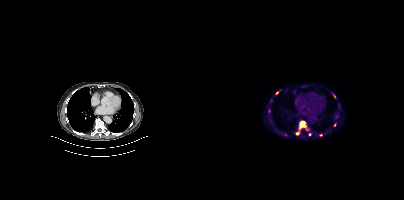
Coordinates are pixels of the whole 404×200 image, on the PET (right) panel. (showing 5 of 7 foci) PSMA-avid tumor lesion bounding box (x0, y0)-(x1, y1): (299, 121)-(306, 129). Small PSMA-avid foci (2 to 4 PET voxels across) near (center x, center y): (297, 133) / (277, 93) / (333, 95) / (334, 125).